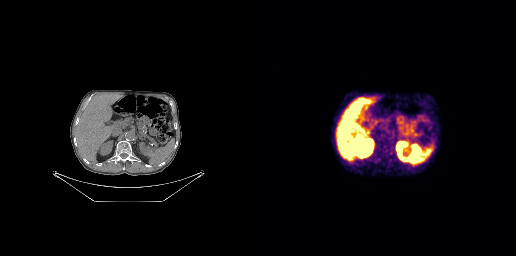
{"modality":"PSMA PET/CT","view":"axial","tracer":"68Ga","image_size":[516,256],"boxes_on":"pet_panel","coord_format":"x0,y0,x1,y1","psma_avid_lesions":false}